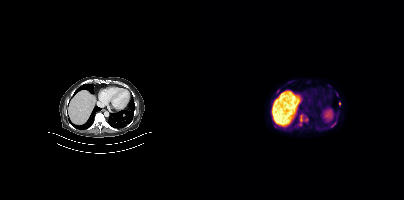
{"modality":"PSMA PET/CT","view":"axial","tracer":"18F-PSMA","image_size":[404,200],"boxes_on":"pet_panel","coord_format":"x0,y0,x1,y1","lesion_bboxes":[[298,116,302,126],[331,120,336,127],[274,125,279,128],[276,89,279,93]],"small_foci_centers":[[339,103],[306,119]]}